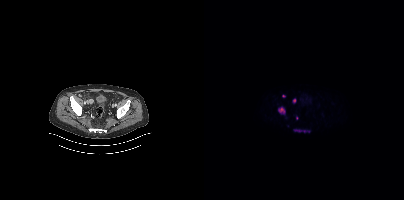
Coordinates are pixels of the whole 404×200 image, on the PET (right) panel. PSMA-avid tumor lesion bounding boxes (x0,y0,x1,y1): [279,108,284,113], [298,129,306,132]. Small PSMA-avid foci (2 to 4 PET voxels across) near (center x, center y): (294, 101), (297, 117), (283, 96).